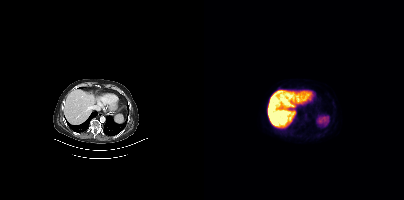
Only PSMA-avid lesion pieces thinner than 2 PET voxels on this slice (not listed).